modality: PSMA PET/CT | tracer: 68Ga | view: axial | PET matrix: 200×200
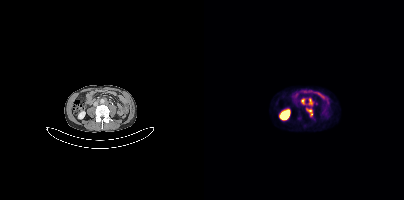
Coordinates are pixels of the whole 404×200 image, on the PET (right) panel. (showing 4 of 5 foci) PSMA-avid tumor lesion bounding boxes (x0, y0)-(x1, y1): (306, 108)-(312, 116) | (301, 98)-(304, 104). Small PSMA-avid foci (2 to 4 PET voxels across) near (center x, center y): (310, 101) | (311, 104).